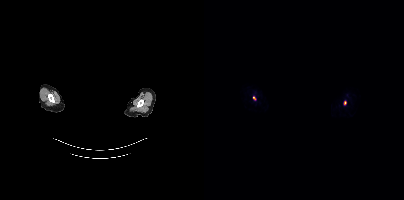
Technique: Two-panel axial: CT | PSMA PET, 18F tracer. PET matrix 200×200, 4.1 mm in-plane voxel size.
Note: A rectangle over the head was blacked out to remove identifiable facial features.
Findings: Coordinates are pixels of the whole 404×200 image, on the PET (right) panel. Small PSMA-avid foci (2 to 4 PET voxels across) near (center x, center y): (345, 102); (254, 98).